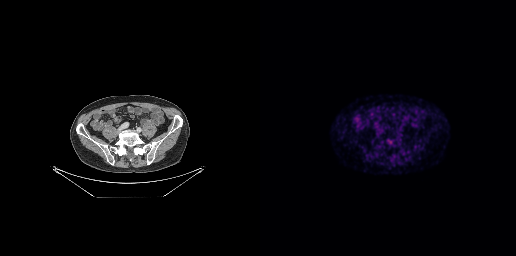
Findings: Negative for PSMA-avid disease on this slice.
- Paired axial CT (left) and PSMA PET (right), [68Ga]Ga-PSMA-11 tracer
- slice position z = -719 mm